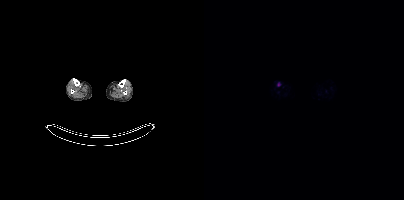
Only PSMA-avid lesion pieces thinner than 2 PET voxels on this slice (not listed).